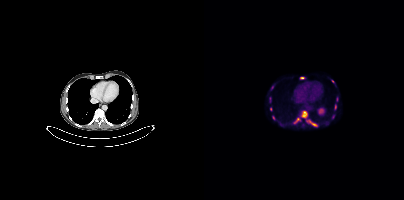
Coordinates are pixels of the whole 404×200 image, on the PET (right) panel. (showing 7 of 10 foci) PSMA-avid tumor lesion bounding boxes (x0,y0,x1,y1): [301,111,307,118]; [306,120,316,126]; [294,118,300,123]; [300,77,304,79]. Small PSMA-avid foci (2 to 4 PET voxels across) near (center x, center y): (332, 81); (335, 106); (270, 109).